modality: PSMA PET/CT | tracer: [18F]PSMA-1007 | view: axial
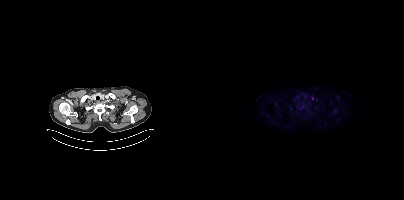
Coordinates are pixels of the whole 404×200 image, on the PET (right) panel. Small PSMA-avid focus (2 to 4 PET voxels across) near (center x, center y): (302, 106).